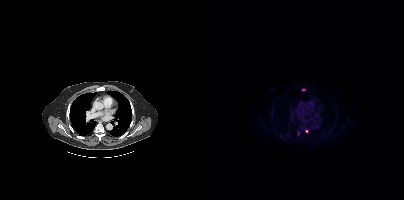
- Left: CT. Right: PSMA PET, same axial level, 18F tracer
- acquired on Siemens Biograph mCT Flow 20
- slice position z = -1002 mm
- PET matrix 200×200, 4.1 mm in-plane voxel size
Findings: Coordinates are pixels of the whole 404×200 image, on the PET (right) panel. (showing 2 of 3 foci) Small PSMA-avid foci (2 to 4 PET voxels across) near (center x, center y): (303, 89) | (306, 131).